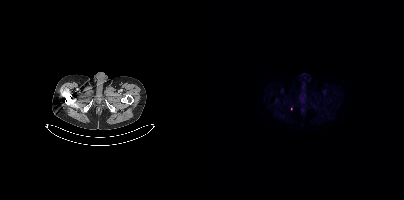
Left: CT. Right: PSMA PET, same axial level, [18F]PSMA-1007 tracer. Acquired on Siemens Biograph mCT Flow 20. Coordinates are pixels of the whole 404×200 image, on the PET (right) panel. Small PSMA-avid focus (2 to 4 PET voxels across) near (center x, center y): (291, 108).